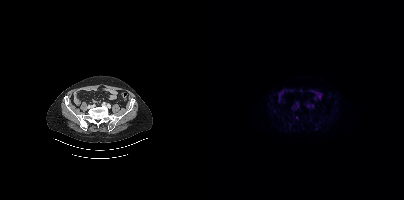
Paired axial CT (left) and PSMA PET (right), 18F tracer. Acquired on Siemens Biograph mCT Flow 20. Only PSMA-avid lesion pieces thinner than 2 PET voxels on this slice (not listed).